modality: PSMA PET/CT | tracer: [18F]PSMA-1007 | view: axial | PET matrix: 200×200
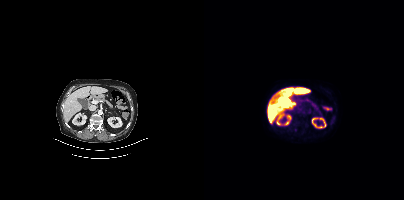
This slice has no annotated PSMA-avid lesion.